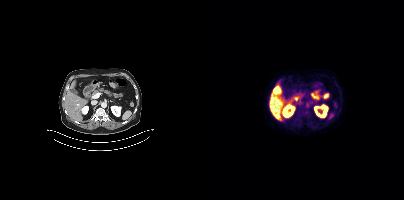
Left: CT. Right: PSMA PET, same axial level, 18F-PSMA tracer. No PSMA-avid tumor lesions on this slice.